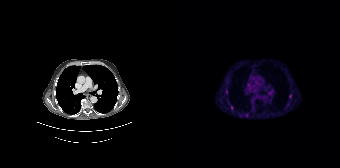
Coordinates are pixels of the whole 340×168 image, on the PET (right) panel. PSMA-avid tumor lesion bounding boxes:
| # | x0 | y0 | x1 | y1 |
|---|---|---|---|---|
| 1 | 228 | 100 | 229 | 104 |
Small PSMA-avid foci (2 to 4 PET voxels across) near (center x, center y): (246, 114); (232, 107); (290, 95); (239, 115); (226, 91).
Left: CT. Right: PSMA PET, same axial level, 68Ga tracer. PET matrix 168×168, 4.1 mm in-plane voxel size.